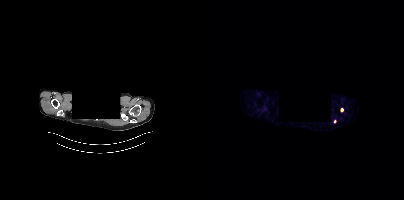
Findings: Coordinates are pixels of the whole 404×200 image, on the PET (right) panel. Small PSMA-avid foci (2 to 4 PET voxels across) near (center x, center y): (334, 121); (341, 109).
Technique: Two-panel axial: CT | PSMA PET, 68Ga-PSMA tracer. PET matrix 200×200, 4.1 mm in-plane voxel size.
Note: Face de-identified by blanking a block of the head.